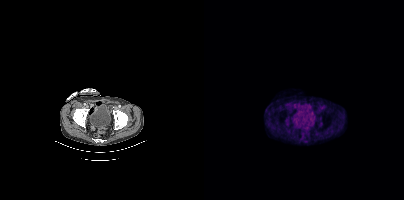
{"modality":"PSMA PET/CT","view":"axial","tracer":"18F-PSMA","image_size":[404,200],"boxes_on":"pet_panel","coord_format":"x0,y0,x1,y1","psma_avid_lesions":false}